modality: PSMA PET/CT | tracer: 18F-PSMA | view: axial | PET matrix: 200×200
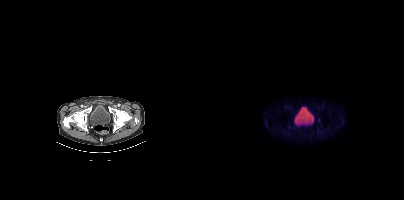
No PSMA-avid tumor lesions on this slice.